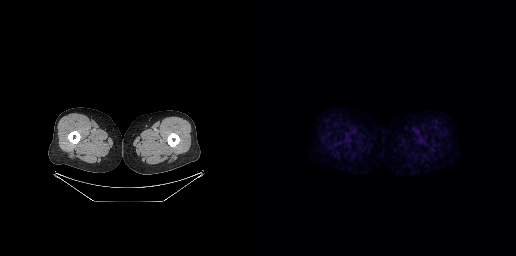
This slice has no annotated PSMA-avid lesion.